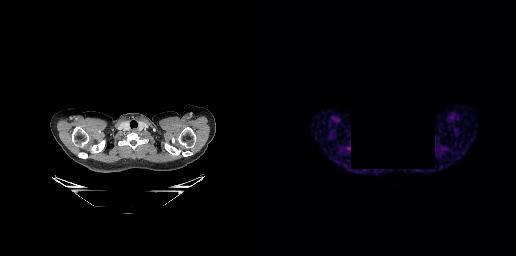
{"modality":"PSMA PET/CT","view":"axial","tracer":"68Ga","image_size":[516,256],"boxes_on":"pet_panel","coord_format":"x0,y0,x1,y1","redaction":"region blacked out before release","psma_avid_lesions":false}